- face de-identified by blanking a block of the head
- Paired axial CT (left) and PSMA PET (right), 18F tracer
- PET matrix 200×200, 4.1 mm in-plane voxel size
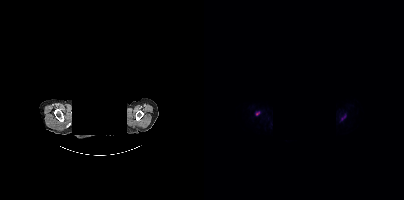
Findings: Coordinates are pixels of the whole 404×200 image, on the PET (right) panel. PSMA-avid tumor lesion bounding boxes (x1, y1, x2, y2): x1=255 y1=112 x2=259 y2=115; x1=341 y1=116 x2=345 y2=120.